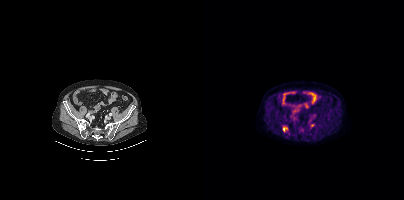
Coordinates are pixels of the whole 404×200 image, on the PET (right) panel. PSMA-avid tumor lesion bounding box (x1, y1, x2, y2): x1=283 y1=126 x2=287 y2=131.